Paired axial CT (left) and PSMA PET (right), 18F tracer. Acquired on Siemens Biograph mCT Flow 20. Slice 260 of 454. PET matrix 200×200, 4.1 mm in-plane voxel size.
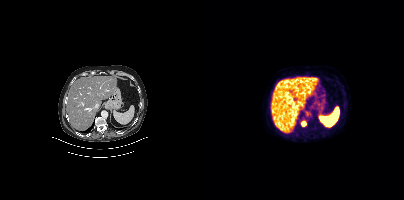
Coordinates are pixels of the whole 404×200 image, on the PET (right) panel. PSMA-avid tumor lesion bounding boxes:
| # | x0 | y0 | x1 | y1 |
|---|---|---|---|---|
| 1 | 301 | 121 | 305 | 126 |